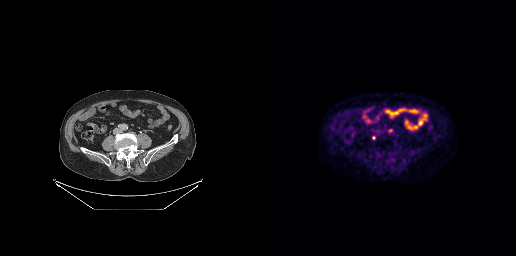
Technique: Two-panel axial: CT | PSMA PET, [18F]PSMA-1007 tracer. PET matrix 256×256, 2.7 mm in-plane voxel size.
Findings: Coordinates are pixels of the whole 516×256 image, on the PET (right) panel. Small PSMA-avid foci (2 to 4 PET voxels across) near (center x, center y): (373, 137) | (390, 130).